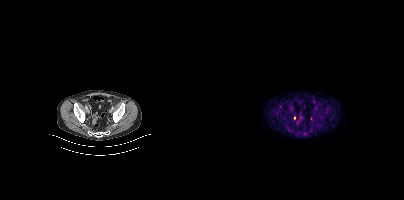
{"modality":"PSMA PET/CT","view":"axial","tracer":"18F-PSMA","image_size":[404,200],"boxes_on":"pet_panel","coord_format":"x0,y0,x1,y1","psma_avid_lesions":false}